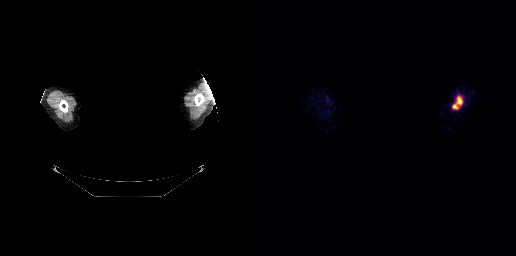
Technique: Left: CT. Right: PSMA PET, same axial level, 68Ga-PSMA tracer.
Note: De-identified by setting a box covering the face to black before release.
Findings: Coordinates are pixels of the whole 516×256 image, on the PET (right) panel. PSMA-avid tumor lesion bounding box (x1, y1, x2, y2): x1=453 y1=96 x2=462 y2=108.